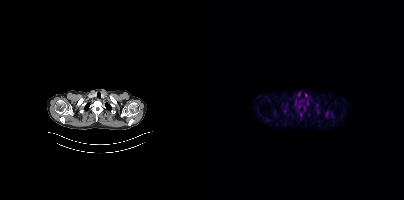
Findings: Coordinates are pixels of the whole 404×200 image, on the PET (right) panel. (showing 2 of 3 foci) PSMA-avid tumor lesion bounding box (x0, y0)-(x1, y1): (325, 111)-(328, 116). Small PSMA-avid focus (2 to 4 PET voxels across) near (center x, center y): (318, 111).
Technique: Left: CT. Right: PSMA PET, same axial level, [18F]PSMA-1007 tracer. PET matrix 200×200, 4.1 mm in-plane voxel size.